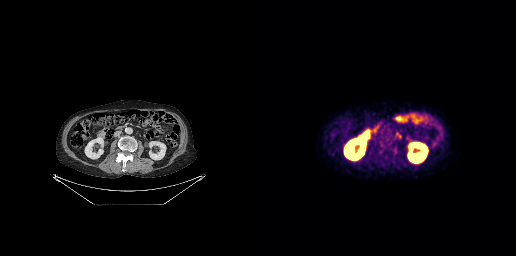
modality: PSMA PET/CT | tracer: 18F-PSMA | view: axial
Coordinates are pixels of the whole 516×256 image, on the PET (right) panel. Small PSMA-avid focus (2 to 4 PET voxels across) near (center x, center y): (399, 136).